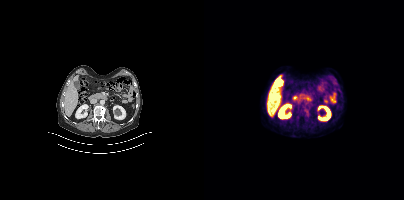
Findings: This slice has no annotated PSMA-avid lesion.
- Paired axial CT (left) and PSMA PET (right), 18F tracer
- acquired on Siemens Biograph mCT Flow 20
- PET matrix 200×200, 4.1 mm in-plane voxel size